Paired axial CT (left) and PSMA PET (right), 18F-PSMA tracer. Slice 116 of 454. PET matrix 200×200, 4.1 mm in-plane voxel size.
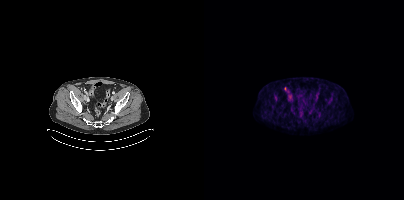
Only PSMA-avid lesion pieces thinner than 2 PET voxels on this slice (not listed).